Paired axial CT (left) and PSMA PET (right), 18F tracer. Slice position z = -394 mm. PET matrix 200×200, 4.1 mm in-plane voxel size.
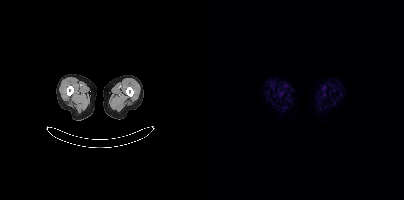
No tumor lesions annotated on this slice.